Technique: Paired axial CT (left) and PSMA PET (right), 18F tracer. acquired on Siemens Biograph mCT Flow 20. slice 421 of 425.
Note: Face de-identified by blanking a block of the head.
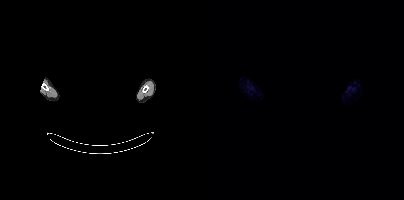
Findings: Negative for PSMA-avid disease on this slice.